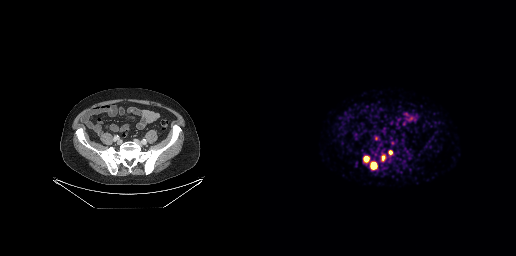
{"image_size":[516,256],"boxes_on":"pet_panel","coord_format":"x0,y0,x1,y1","lesion_bboxes":[[370,162,377,169],[364,157,368,161],[389,150,392,154],[382,156,384,160]],"modality":"PSMA PET/CT","view":"axial","tracer":"68Ga-PSMA"}